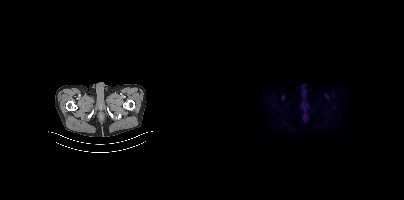
{"modality":"PSMA PET/CT","view":"axial","tracer":"18F","image_size":[404,200],"boxes_on":"pet_panel","coord_format":"x0,y0,x1,y1","psma_avid_lesions":false}